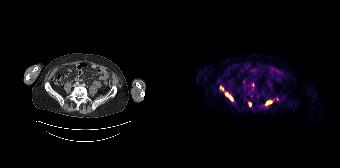
Two-panel axial: CT | PSMA PET, 68Ga tracer. Slice 88 of 195. PET matrix 168×168, 4.1 mm in-plane voxel size. Coordinates are pixels of the whole 340×168 image, on the PET (right) panel. (showing 3 of 4 foci) PSMA-avid tumor lesion bounding boxes (x1, y1, x2, y2): x1=226 y1=94 x2=232 y2=99; x1=266 y1=101 x2=270 y2=103. Small PSMA-avid focus (2 to 4 PET voxels across) near (center x, center y): (250, 104).